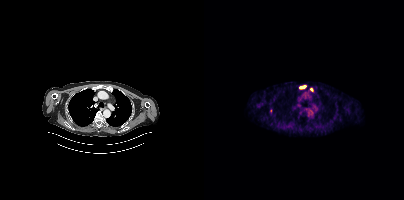
Findings: Coordinates are pixels of the whole 404×200 image, on the PET (right) panel. PSMA-avid tumor lesion bounding box (x0,y0,x1,y1): [299,85,306,88]. Small PSMA-avid foci (2 to 4 PET voxels across) near (center x, center y): (311, 89) (270, 110).
- Left: CT. Right: PSMA PET, same axial level, 18F tracer
- PET matrix 200×200, 4.1 mm in-plane voxel size